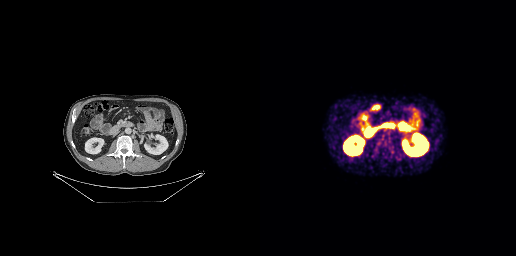
Left: CT. Right: PSMA PET, same axial level, 18F tracer.
Coordinates are pixels of the whole 516×256 image, on the PET (right) panel. PSMA-avid tumor lesion bounding boxes (partial; 1 more focus not listed):
| # | x0 | y0 | x1 | y1 |
|---|---|---|---|---|
| 1 | 380 | 140 | 391 | 150 |